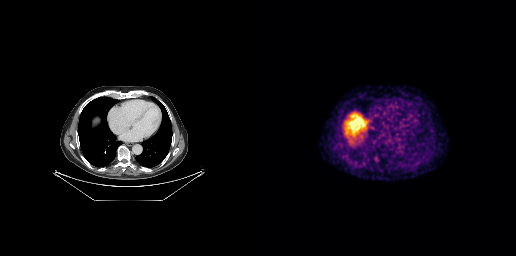
Only PSMA-avid lesion pieces thinner than 2 PET voxels on this slice (not listed).